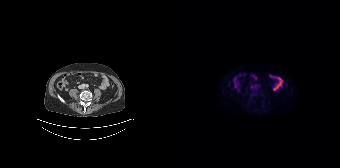
- Left: CT. Right: PSMA PET, same axial level, [18F]PSMA-1007 tracer
- acquired on Siemens Biograph 64-4R TruePoint
- PET matrix 168×168, 4.1 mm in-plane voxel size
Findings: Negative for PSMA-avid disease on this slice.